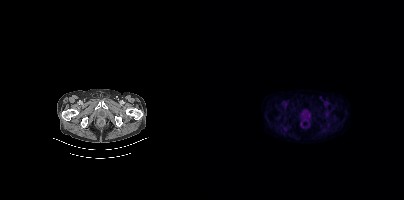
This slice has no annotated PSMA-avid lesion. Paired axial CT (left) and PSMA PET (right), 18F tracer.